- Left: CT. Right: PSMA PET, same axial level, 68Ga-PSMA tracer
- PET matrix 168×168, 4.1 mm in-plane voxel size
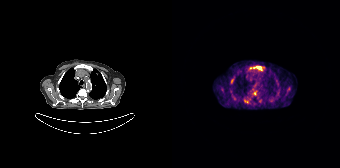
Findings: Coordinates are pixels of the whole 340×168 image, on the PET (right) panel. (showing 5 of 10 foci) PSMA-avid tumor lesion bounding boxes (x1, y1, x2, y2): x1=256 y1=66 x2=261 y2=69; x1=231 y1=79 x2=233 y2=83; x1=252 y1=93 x2=256 y2=96. Small PSMA-avid foci (2 to 4 PET voxels across) near (center x, center y): (235, 97); (270, 100).